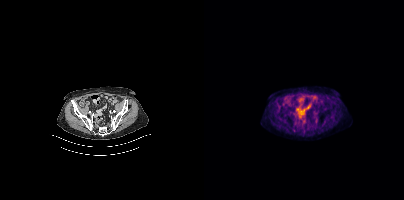
Two-panel axial: CT | PSMA PET, 18F-PSMA tracer. This slice has no annotated PSMA-avid lesion.